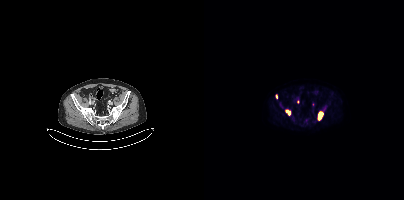
modality: PSMA PET/CT | tracer: 18F-PSMA | view: axial
Coordinates are pixels of the whole 404×200 image, on the PET (right) panel. (showing 3 of 4 foci) PSMA-avid tumor lesion bounding boxes (x0, y0)-(x1, y1): (318, 112)-(322, 119) / (276, 94)-(277, 98). Small PSMA-avid focus (2 to 4 PET voxels across) near (center x, center y): (324, 108).